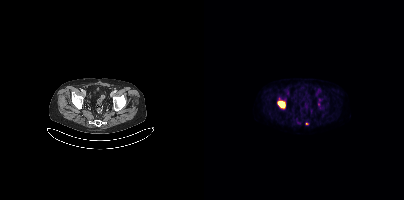
Coordinates are pixels of the whole 404×200 image, on the PET (right) panel. PSMA-avid tumor lesion bounding box (x0,y0,x1,y1): [277,101,285,108]. Small PSMA-avid focus (2 to 4 PET voxels across) near (center x, center y): (307, 123).